- Two-panel axial: CT | PSMA PET, [18F]PSMA-1007 tracer
- acquired on Siemens Biograph mCT Flow 20
- slice 66 of 419
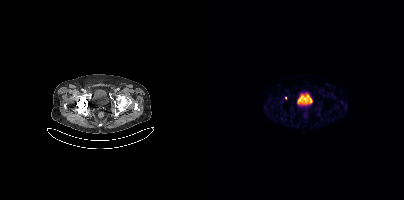
Findings: Coordinates are pixels of the whole 404×200 image, on the PET (right) panel. Small PSMA-avid focus (2 to 4 PET voxels across) near (center x, center y): (285, 98).